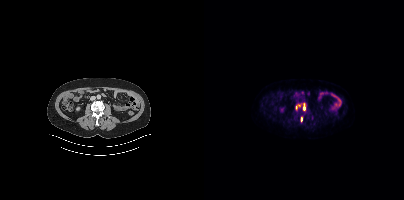
- Paired axial CT (left) and PSMA PET (right), 18F tracer
- acquired on Siemens Biograph mCT Flow 20
- slice position z = -784 mm
Findings: Coordinates are pixels of the whole 404×200 image, on the PET (right) panel. (showing 2 of 3 foci) PSMA-avid tumor lesion bounding boxes (x0,y0,x1,y1): [303,104,305,110]; [301,117,302,121].